modality: PSMA PET/CT | tracer: [18F]PSMA-1007 | view: axial | PET matrix: 200×200
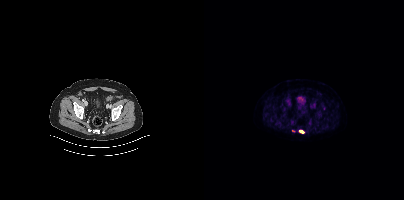
Coordinates are pixels of the whole 404×200 image, on the PET (right) panel. (showing 1 of 2 foci) PSMA-avid tumor lesion bounding box (x0,y0,x1,y1): [299,130,303,132].